Two-panel axial: CT | PSMA PET, [68Ga]Ga-PSMA-11 tracer. Acquired on Siemens Biograph 64-4R TruePoint.
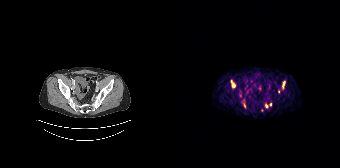
Coordinates are pixels of the whole 340×168 image, on the PET (right) panel. PSMA-avid tumor lesion bounding boxes:
| # | x0 | y0 | x1 | y1 |
|---|---|---|---|---|
| 1 | 231 | 80 | 235 | 88 |
| 2 | 282 | 81 | 284 | 87 |
Small PSMA-avid foci (2 to 4 PET voxels across) near (center x, center y): (270, 104); (278, 91); (244, 105); (266, 106).